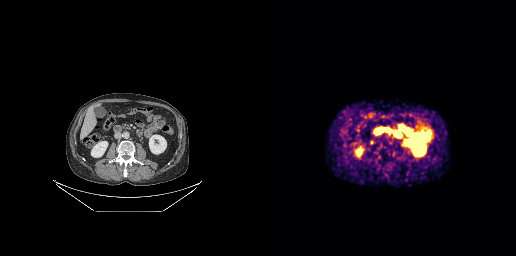
Coordinates are pixels of the whole 516×256 image, on the PET (right) panel. PSMA-avid tumor lesion bounding box (x1, y1, x2, y2): x1=404 y1=140 x2=407 y2=144.